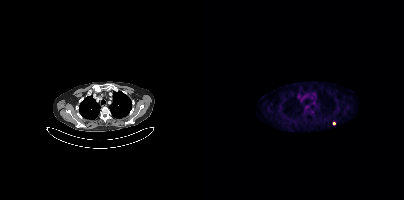
Coordinates are pixels of the whole 404×200 image, on the PET (right) panel. Small PSMA-avid focus (2 to 4 PET voxels across) near (center x, center y): (334, 123).